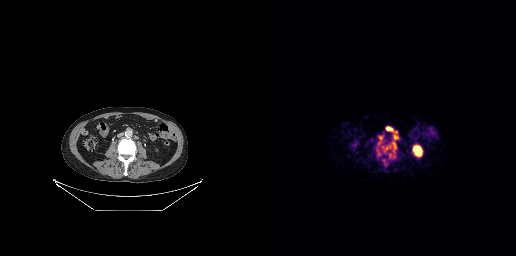
Left: CT. Right: PSMA PET, same axial level, 68Ga tracer.
Coordinates are pixels of the whole 516×256 image, on the PET (right) panel. PSMA-avid tumor lesion bounding boxes:
| # | x0 | y0 | x1 | y1 |
|---|---|---|---|---|
| 1 | 390 | 142 | 396 | 155 |
| 2 | 387 | 127 | 393 | 131 |
| 3 | 378 | 136 | 383 | 141 |
| 4 | 394 | 135 | 399 | 138 |
Small PSMA-avid focus (2 to 4 PET voxels across) near (center x, center y): (396, 131).